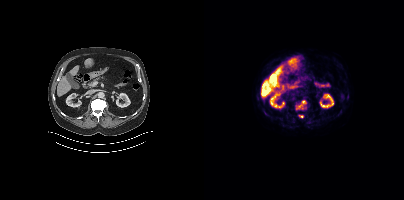
modality: PSMA PET/CT | tracer: [18F]PSMA-1007 | view: axial | PET matrix: 200×200
Coordinates are pixels of the whole 404×200 image, on the PET (right) panel. PSMA-avid tumor lesion bounding boxes (x0, y0)-(x1, y1): (297, 100)-(306, 109) / (299, 115)-(303, 117).